Left: CT. Right: PSMA PET, same axial level, [18F]PSMA-1007 tracer. PET matrix 200×200, 4.1 mm in-plane voxel size.
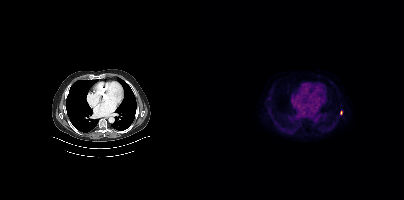
Only PSMA-avid lesion pieces thinner than 2 PET voxels on this slice (not listed).